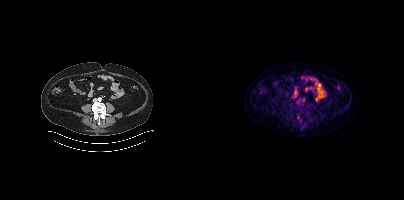
{"modality":"PSMA PET/CT","view":"axial","tracer":"[18F]PSMA-1007","image_size":[404,200],"boxes_on":"pet_panel","coord_format":"x0,y0,x1,y1","psma_avid_lesions":false}